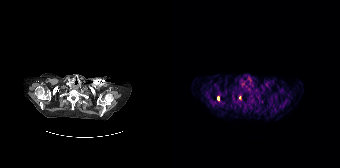
Two-panel axial: CT | PSMA PET, 68Ga-PSMA tracer. PET matrix 168×168, 4.1 mm in-plane voxel size. Only PSMA-avid lesion pieces thinner than 2 PET voxels on this slice (not listed).